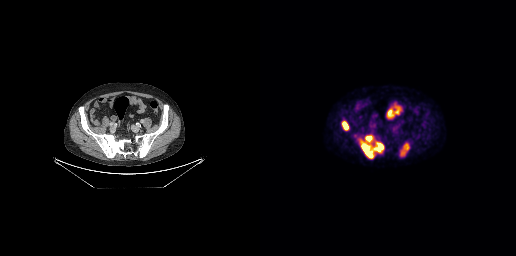
Left: CT. Right: PSMA PET, same axial level, 18F-PSMA tracer. Acquired on GE Discovery 690. PET matrix 256×256, 2.7 mm in-plane voxel size. Coordinates are pixels of the whole 516×256 image, on the PET (right) panel. PSMA-avid tumor lesion bounding boxes (x1, y1, x2, y2): x1=360 y1=135 x2=384 y2=158 | x1=401 y1=143 x2=409 y2=155 | x1=342 y1=121 x2=348 y2=130.